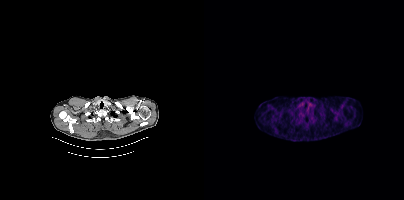
Negative for PSMA-avid disease on this slice. Two-panel axial: CT | PSMA PET, [18F]PSMA-1007 tracer. Slice position z = 56 mm. PET matrix 200×200, 4.1 mm in-plane voxel size.